The head region is masked for de-identification. Paired axial CT (left) and PSMA PET (right), 68Ga tracer. Acquired on Siemens Biograph mCT Flow 20. PET matrix 200×200, 4.1 mm in-plane voxel size.
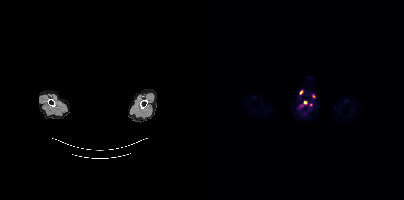
Coordinates are pixels of the whole 404×200 image, on the PET (right) panel. PSMA-avid tumor lesion bounding box (x0, y0)-(x1, y1): (300, 101)-(306, 107). Small PSMA-avid focus (2 to 4 PET voxels across) near (center x, center y): (310, 104).